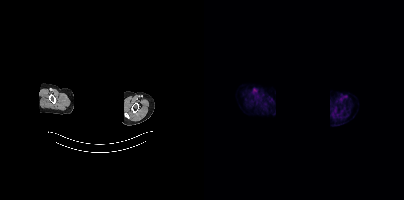
Two-panel axial: CT | PSMA PET, 18F-PSMA tracer. The face region was removed for patient privacy by blanking a rectangle over the head. Negative for PSMA-avid disease on this slice.